Technique: Two-panel axial: CT | PSMA PET, 18F-PSMA tracer. PET matrix 200×200, 4.1 mm in-plane voxel size.
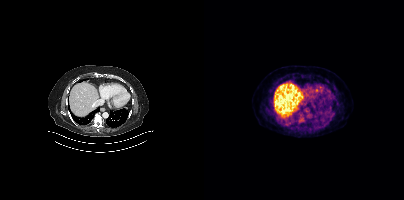
Findings: This slice has no annotated PSMA-avid lesion.